An anonymization step blacked out a rectangle over the head in this scan.
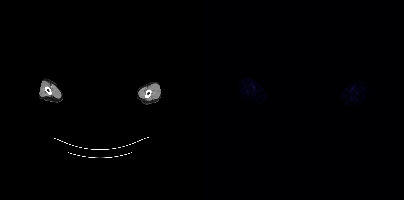
No tumor lesions annotated on this slice.